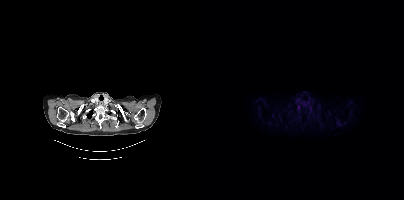
Coordinates are pixels of the whole 404×200 image, on the PET (right) panel. Small PSMA-avid focus (2 to 4 PET voxels across) near (center x, center y): (298, 107). Paired axial CT (left) and PSMA PET (right), 18F-PSMA tracer. Acquired on Siemens Biograph mCT Flow 20.